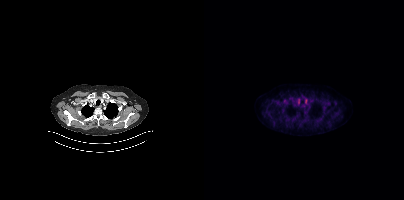
modality: PSMA PET/CT | tracer: [18F]PSMA-1007 | view: axial | PET matrix: 200×200
No tumor lesions annotated on this slice.